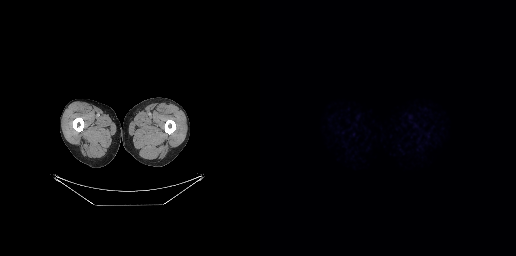
Left: CT. Right: PSMA PET, same axial level, 18F-PSMA tracer. Acquired on GE Discovery 690. No PSMA-avid tumor lesions on this slice.